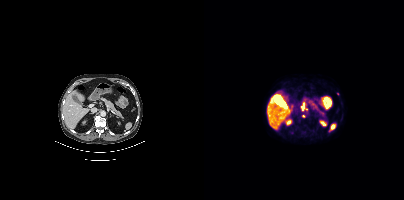
{"image_size":[404,200],"boxes_on":"pet_panel","coord_format":"x0,y0,x1,y1","partial":true,"lesion_bboxes":[],"small_foci_centers":[[302,107],[303,116]],"modality":"PSMA PET/CT","view":"axial","tracer":"18F"}